Technique: Paired axial CT (left) and PSMA PET (right), 18F-PSMA tracer. slice position z = -1237 mm. PET matrix 200×200, 4.1 mm in-plane voxel size.
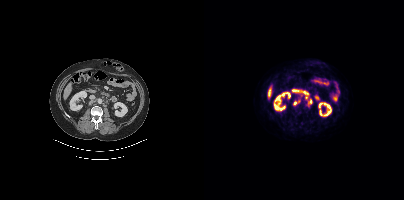
Findings: Coordinates are pixels of the whole 404×200 image, on the PET (right) panel. PSMA-avid tumor lesion bounding boxes (x0, y0)-(x1, y1): (305, 95)-(312, 106) / (294, 99)-(300, 105).